- Left: CT. Right: PSMA PET, same axial level, 18F-PSMA tracer
- acquired on Siemens Biograph mCT Flow 20
- slice position z = -856 mm
- PET matrix 200×200, 4.1 mm in-plane voxel size
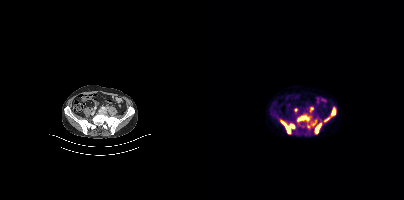
Findings: Coordinates are pixels of the whole 404×200 image, on the PET (right) panel. (showing 8 of 9 foci) PSMA-avid tumor lesion bounding boxes (x0,y0,x1,y1): [281,120,294,133] [297,115,309,121] [315,123,321,133] [331,108,335,114]. Small PSMA-avid foci (2 to 4 PET voxels across) near (center x, center y): (326, 119) (295, 109) (314, 124) (308, 126).